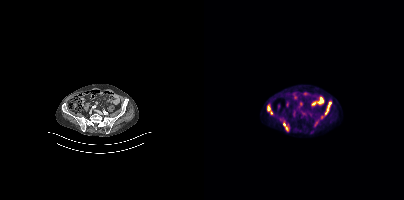
{"modality":"PSMA PET/CT","view":"axial","tracer":"18F-PSMA","image_size":[404,200],"boxes_on":"pet_panel","coord_format":"x0,y0,x1,y1","partial":true,"lesion_bboxes":[[283,122,289,131],[267,105,272,114],[326,102,331,112]]}